deidentification: rectangular block over head set to black | modality: PSMA PET/CT | tracer: 18F | view: axial
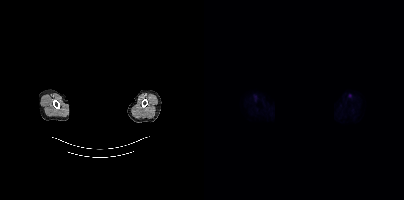
Negative for PSMA-avid disease on this slice.